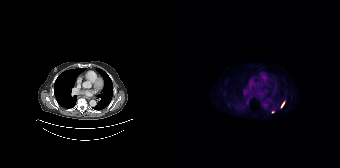
Coordinates are pixels of the whole 340×168 image, on the PET (right) panel. (showing 1 of 2 foci) PSMA-avid tumor lesion bounding box (x0,y0,x1,y1): [281,102,284,107].